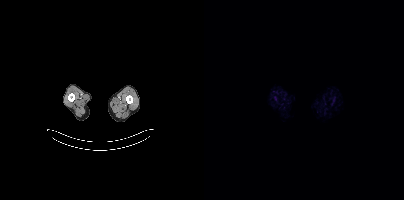
{"modality":"PSMA PET/CT","view":"axial","tracer":"18F-PSMA","image_size":[404,200],"boxes_on":"pet_panel","coord_format":"x0,y0,x1,y1","psma_avid_lesions":false}